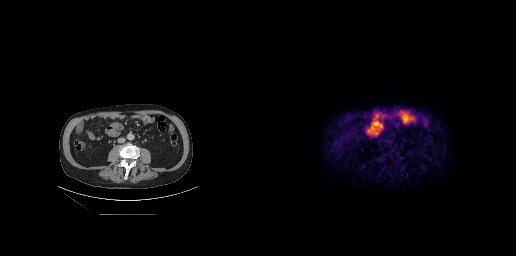
Negative for PSMA-avid disease on this slice.